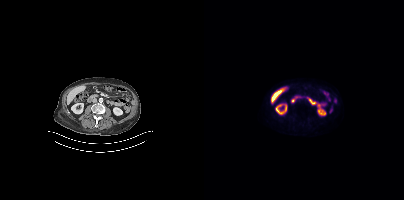
Negative for PSMA-avid disease on this slice.